Technique: Paired axial CT (left) and PSMA PET (right), 18F-PSMA tracer. acquired on Siemens Biograph mCT Flow 20. slice 336 of 423.
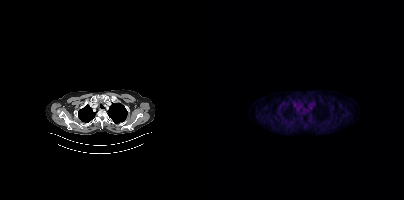
Findings: No PSMA-avid tumor lesions on this slice.